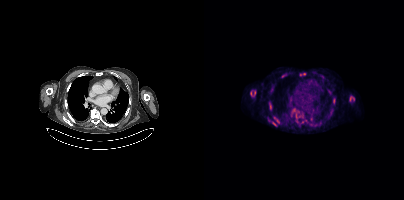
{"modality":"PSMA PET/CT","view":"axial","tracer":"18F-PSMA","image_size":[404,200],"boxes_on":"pet_panel","coord_format":"x0,y0,x1,y1","partial":true,"lesion_bboxes":[[250,90,255,96],[349,96,354,101],[274,117,278,122],[272,122,276,125]],"small_foci_centers":[[270,107],[269,103],[304,73]]}